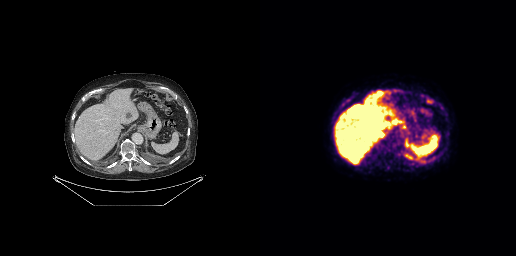
Coordinates are pixels of the whole 516×256 image, on the PET (right) panel. PSMA-avid tumor lesion bounding boxes (x0,y0,x1,y1): [420,159,426,164], [427,99,432,103].